Two-panel axial: CT | PSMA PET, 18F-PSMA tracer. Acquired on Siemens Biograph mCT Flow 20. Slice 80 of 395. PET matrix 200×200, 4.1 mm in-plane voxel size.
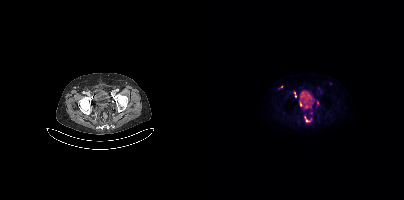
Coordinates are pixels of the whole 404×200 image, on the PET (right) panel. PSMA-avid tumor lesion bounding boxes:
| # | x0 | y0 | x1 | y1 |
|---|---|---|---|---|
| 1 | 304 | 116 | 310 | 122 |
| 2 | 299 | 102 | 302 | 106 |
| 3 | 294 | 92 | 296 | 96 |
Small PSMA-avid foci (2 to 4 PET voxels across) near (center x, center y): (281, 86); (317, 102).